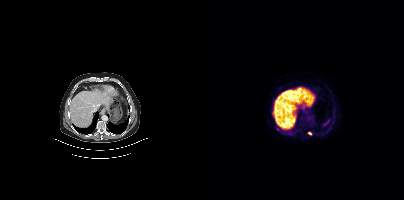
modality: PSMA PET/CT | tracer: [18F]PSMA-1007 | view: axial | PET matrix: 200×200
Coordinates are pixels of the whole 404×200 image, on the PET (right) panel. PSMA-avid tumor lesion bounding box (x0, y0)-(x1, y1): (272, 114)-(274, 118). Small PSMA-avid foci (2 to 4 PET voxels across) near (center x, center y): (310, 133) | (277, 129).